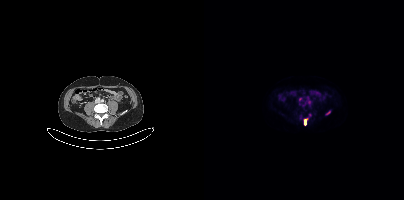
Findings: Coordinates are pixels of the whole 404×200 image, on the PET (right) panel. (showing 3 of 4 foci) PSMA-avid tumor lesion bounding box (x0,y0,x1,y1): [304,118,308,124]. Small PSMA-avid foci (2 to 4 PET voxels across) near (center x, center y): (300, 98) (328, 112).
Technique: Paired axial CT (left) and PSMA PET (right), 18F-PSMA tracer. slice position z = 40 mm. PET matrix 200×200, 4.1 mm in-plane voxel size.